Technique: Paired axial CT (left) and PSMA PET (right), [18F]PSMA-1007 tracer. acquired on Siemens Biograph mCT Flow 20. slice 72 of 429. PET matrix 200×200, 4.1 mm in-plane voxel size.
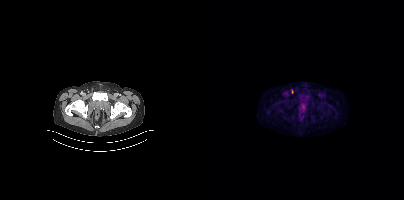
Findings: Coordinates are pixels of the whole 404×200 image, on the PET (right) panel. Small PSMA-avid focus (2 to 4 PET voxels across) near (center x, center y): (292, 91).